Left: CT. Right: PSMA PET, same axial level, 18F-PSMA tracer. Acquired on Siemens Biograph mCT Flow 20. Slice 85 of 397.
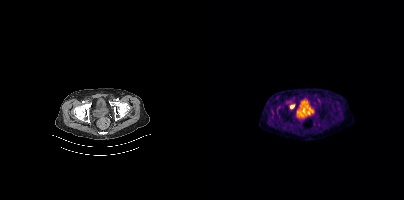
Coordinates are pixels of the whole 404×200 image, on the PET (right) panel. Small PSMA-avid focus (2 to 4 PET voxels across) near (center x, center y): (292, 106).